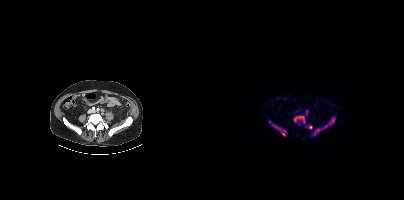
Left: CT. Right: PSMA PET, same axial level, 18F tracer. Slice 212 of 508. Coordinates are pixels of the whole 404×200 image, on the PET (right) panel. (showing 6 of 11 foci) PSMA-avid tumor lesion bounding boxes (x0,y0,x1,y1): [315,118,335,135]; [294,115,305,123]; [278,128,285,135]. Small PSMA-avid foci (2 to 4 PET voxels across) near (center x, center y): (310, 127); (275, 126); (305, 126).